Paired axial CT (left) and PSMA PET (right), 18F-PSMA tracer. Acquired on Siemens Biograph mCT Flow 20. PET matrix 200×200, 4.1 mm in-plane voxel size.
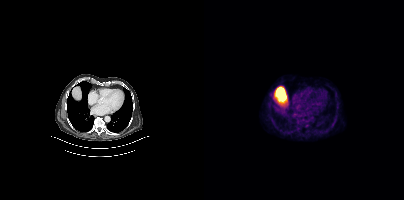
No PSMA-avid tumor lesions on this slice.